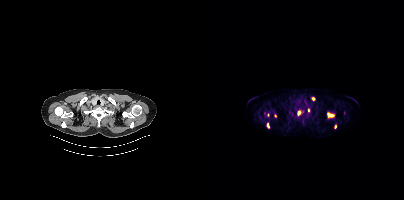
Technique: Left: CT. Right: PSMA PET, same axial level, [18F]PSMA-1007 tracer. acquired on Siemens Biograph mCT Flow 20.
Findings: Coordinates are pixels of the whole 404×200 image, on the PET (right) panel. (showing 7 of 8 foci) PSMA-avid tumor lesion bounding boxes (x0,y0,x1,y1): [327,112,334,118], [311,97,315,100], [298,111,300,115], [267,123,269,127]. Small PSMA-avid foci (2 to 4 PET voxels across) near (center x, center y): (308, 109), (335, 126), (275, 115).